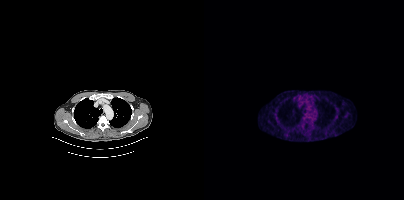
Left: CT. Right: PSMA PET, same axial level, [18F]PSMA-1007 tracer. PET matrix 200×200, 4.1 mm in-plane voxel size. No PSMA-avid tumor lesions on this slice.